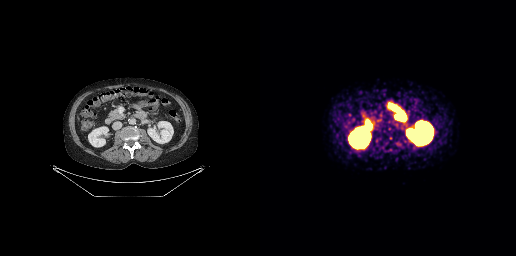
No PSMA-avid tumor lesions on this slice.